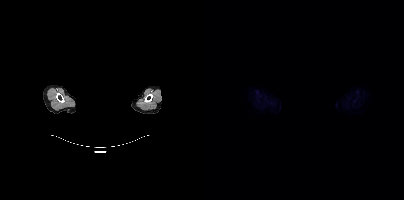
{"modality":"PSMA PET/CT","view":"axial","tracer":"18F","image_size":[404,200],"boxes_on":"pet_panel","coord_format":"x0,y0,x1,y1","de-identification":"head region blanked (face removed)","psma_avid_lesions":false}